Technique: Paired axial CT (left) and PSMA PET (right), [18F]PSMA-1007 tracer. acquired on Siemens Biograph mCT Flow 20.
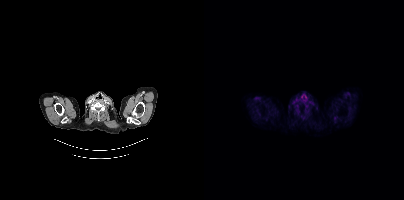
Findings: No tumor lesions annotated on this slice.